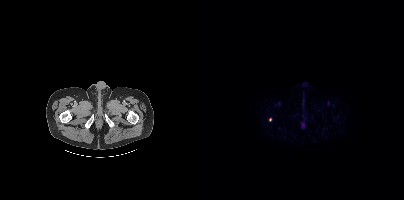
Technique: Left: CT. Right: PSMA PET, same axial level, 18F-PSMA tracer. PET matrix 200×200, 4.1 mm in-plane voxel size.
Findings: Coordinates are pixels of the whole 404×200 image, on the PET (right) panel. Small PSMA-avid focus (2 to 4 PET voxels across) near (center x, center y): (270, 119).